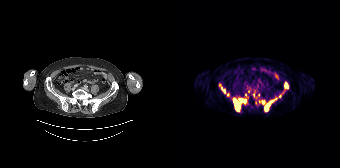
Technique: Two-panel axial: CT | PSMA PET, 68Ga tracer.
Findings: Coordinates are pixels of the whole 340×168 image, on the PET (right) panel. (showing 9 of 14 foci) PSMA-avid tumor lesion bounding boxes (x0,y0,x1,y1): [233,98,239,110], [264,103,270,111], [285,83,288,88], [239,99,245,102], [221,87,225,92]. Small PSMA-avid foci (2 to 4 PET voxels across) near (center x, center y): (263, 101), (245, 94), (253, 94), (272, 100).